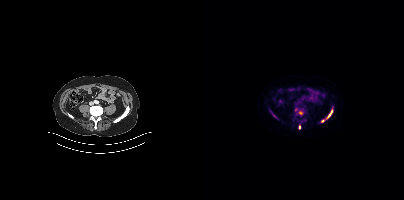
Coordinates are pixels of the whole 404×200 image, on the PET (right) panel. PSMA-avid tumor lesion bounding box (x0,y0,x1,y1): [327,110,332,118]. Small PSMA-avid foci (2 to 4 PET voxels across) near (center x, center y): (299, 126), (322, 120), (300, 112). Two-panel axial: CT | PSMA PET, 18F-PSMA tracer. Acquired on Siemens Biograph mCT Flow 20. PET matrix 200×200, 4.1 mm in-plane voxel size.